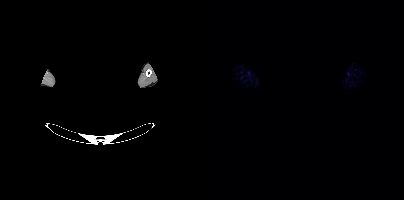
- the face region was removed for patient privacy by blanking a rectangle over the head
- Left: CT. Right: PSMA PET, same axial level, 18F tracer
- slice 428 of 429
- PET matrix 200×200, 4.1 mm in-plane voxel size
Findings: No tumor lesions annotated on this slice.